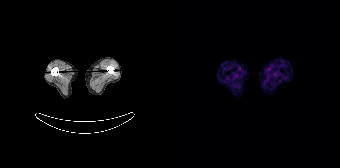
Paired axial CT (left) and PSMA PET (right), [68Ga]Ga-PSMA-11 tracer. Acquired on Siemens Biograph 64-4R TruePoint. Slice 9 of 165. PET matrix 168×168, 4.1 mm in-plane voxel size. No tumor lesions annotated on this slice.